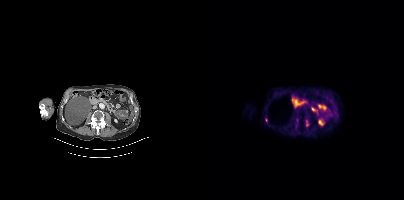
{"image_size":[404,200],"boxes_on":"pet_panel","coord_format":"x0,y0,x1,y1","lesion_bboxes":[[306,120,308,125]],"small_foci_centers":[[266,120]],"modality":"PSMA PET/CT","view":"axial","tracer":"18F"}